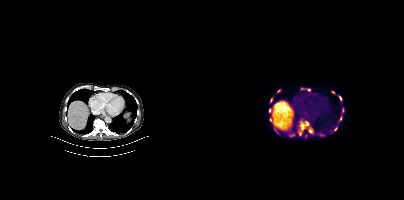
Paired axial CT (left) and PSMA PET (right), 18F-PSMA tracer. Slice position z = -474 mm.
Coordinates are pixels of the whole 404×200 image, on the PET (right) panel. PSMA-avid tumor lesion bounding boxes (partial; 2 more foci not listed):
| # | x0 | y0 | x1 | y1 |
|---|---|---|---|---|
| 1 | 298 | 121 | 313 | 135 |
| 2 | 339 | 95 | 342 | 101 |
| 3 | 338 | 116 | 342 | 121 |
| 4 | 271 | 122 | 276 | 131 |
| 5 | 342 | 108 | 344 | 113 |
| 6 | 290 | 134 | 294 | 136 |
Small PSMA-avid foci (2 to 4 PET voxels across) near (center x, center y): (278, 90); (270, 110); (335, 128); (332, 92); (309, 90); (301, 88).